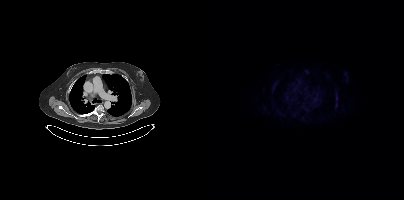
This slice has no annotated PSMA-avid lesion.